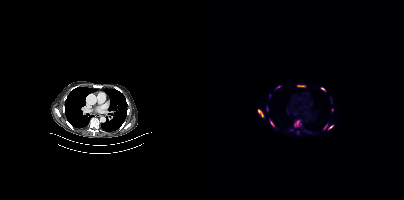
{"modality":"PSMA PET/CT","view":"axial","tracer":"18F-PSMA","image_size":[404,200],"boxes_on":"pet_panel","coord_format":"x0,y0,x1,y1","partial":true,"lesion_bboxes":[[258,109,263,116],[297,85,305,87],[328,125,333,130],[270,121,274,126],[295,121,299,125],[323,125,327,129],[321,87,325,91]],"small_foci_centers":[[278,86],[332,109]]}